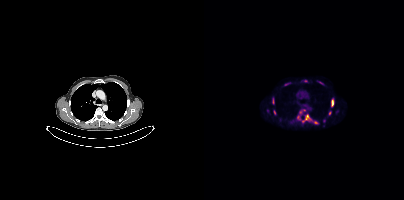
Paired axial CT (left) and PSMA PET (right), 18F tracer. Slice position z = -1030 mm. PET matrix 200×200, 4.1 mm in-plane voxel size.
Coordinates are pixels of the whole 404×200 image, on the PET (right) panel. PSMA-avid tumor lesion bounding boxes (partial; 1 more focus not listed):
| # | x0 | y0 | x1 | y1 |
|---|---|---|---|---|
| 1 | 302 | 114 | 312 | 122 |
| 2 | 297 | 109 | 305 | 120 |
| 3 | 331 | 98 | 334 | 107 |
| 4 | 284 | 82 | 290 | 85 |
| 5 | 272 | 98 | 274 | 104 |
| 6 | 314 | 121 | 318 | 123 |
| 7 | 329 | 111 | 331 | 115 |
| 8 | 318 | 81 | 323 | 84 |
| 9 | 273 | 110 | 275 | 114 |
Small PSMA-avid foci (2 to 4 PET voxels across) near (center x, center y): (305, 80); (324, 120).